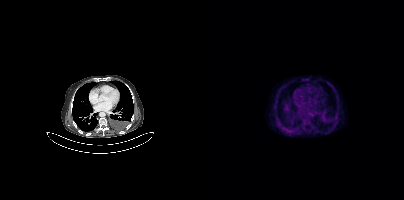
{"modality":"PSMA PET/CT","view":"axial","tracer":"18F-PSMA","image_size":[404,200],"boxes_on":"pet_panel","coord_format":"x0,y0,x1,y1","psma_avid_lesions":false}